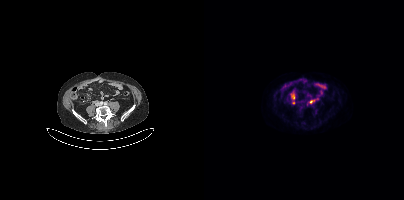
Two-panel axial: CT | PSMA PET, 18F tracer. PET matrix 200×200, 4.1 mm in-plane voxel size. Coordinates are pixels of the whole 404×200 image, on the PET (right) panel. PSMA-avid tumor lesion bounding box (x0,y0,x1,y1): [310,100,314,102]. Small PSMA-avid foci (2 to 4 PET voxels across) near (center x, center y): (293, 96), (293, 102).